Left: CT. Right: PSMA PET, same axial level, 18F tracer. Slice 18 of 413. PET matrix 200×200, 4.1 mm in-plane voxel size.
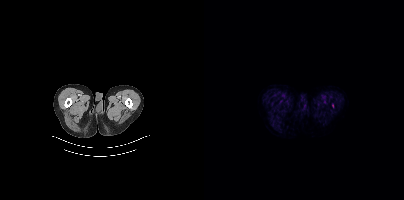
Negative for PSMA-avid disease on this slice.